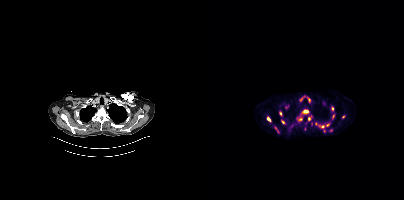
Left: CT. Right: PSMA PET, same axial level, 18F tracer. Acquired on Siemens Biograph mCT Flow 20.
Coordinates are pixels of the whole 404×200 image, on the PET (right) panel. PSMA-avid tumor lesion bounding boxes (partial; 5 more foci not listed):
| # | x0 | y0 | x1 | y1 |
|---|---|---|---|---|
| 1 | 302 | 109 | 308 | 113 |
| 2 | 266 | 116 | 271 | 122 |
| 3 | 296 | 116 | 301 | 121 |
| 4 | 279 | 111 | 282 | 116 |
| 5 | 281 | 120 | 285 | 124 |
| 6 | 319 | 125 | 324 | 127 |
| 7 | 275 | 127 | 279 | 132 |
Small PSMA-avid foci (2 to 4 PET voxels across) near (center x, center y): (309, 118); (332, 108); (286, 107); (327, 125); (333, 116); (343, 116).